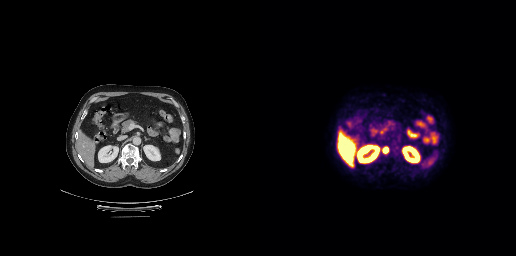
Coordinates are pixels of the whole 516×256 image, on the PET (right) panel. PSMA-avid tumor lesion bounding box (x0,y0,x1,y1): [382,146,388,153].
modality: PSMA PET/CT | tracer: 18F | view: axial